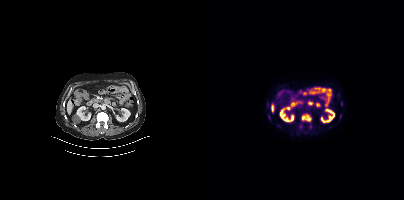
Coordinates are pixels of the whole 404×200 image, on the PET (right) panel. PSMA-avid tumor lesion bounding box (x0,y0,x1,y1): [301,114,311,121]. Small PSMA-avid foci (2 to 4 PET voxels across) near (center x, center y): (340, 115), (268, 116).